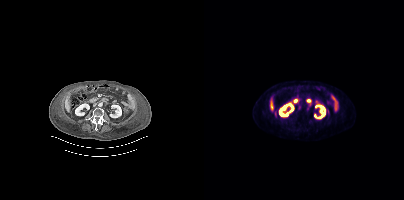
Coordinates are pixels of the whole 404×200 image, on the PET (right) panel. (showing 1 of 2 foci) PSMA-avid tumor lesion bounding box (x1, y1, x2, y2): x1=298 y1=105 x2=301 y2=110.
modality: PSMA PET/CT | tracer: 18F-PSMA | view: axial